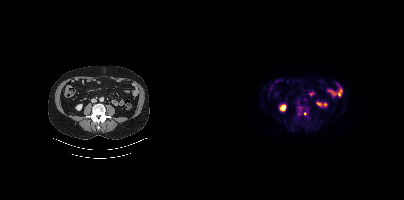
Coordinates are pixels of the whole 404×200 image, on the PET (right) panel. PSMA-avid tumor lesion bounding boxes:
| # | x0 | y0 | x1 | y1 |
|---|---|---|---|---|
| 1 | 296 | 106 | 309 | 118 |
Two-panel axial: CT | PSMA PET, 18F tracer. Slice 184 of 464. PET matrix 200×200, 4.1 mm in-plane voxel size.